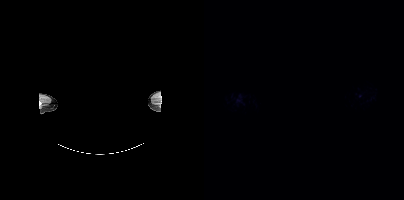
modality: PSMA PET/CT | tracer: 18F-PSMA | view: axial | redaction: head region blanked (face removed)
Coordinates are pixels of the whole 404×200 image, on the PET (right) panel. Small PSMA-avid focus (2 to 4 PET voxels across) near (center x, center y): (238, 100).